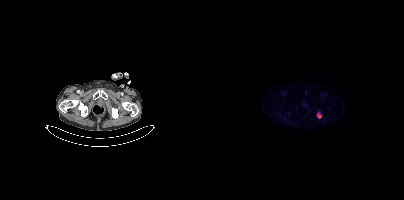
Coordinates are pixels of the whole 404×200 image, on the PET (right) panel. PSMA-avid tumor lesion bounding box (x1, y1, x2, y2): x1=317 y1=113 x2=321 y2=118.